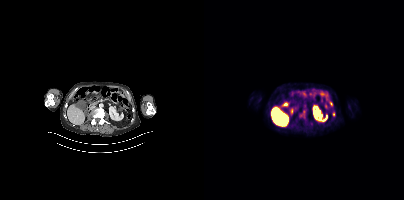
Findings: Coordinates are pixels of the whole 404×200 image, on the PET (right) panel. Small PSMA-avid foci (2 to 4 PET voxels across) near (center x, center y): (333, 114) | (331, 104).
Technique: Two-panel axial: CT | PSMA PET, 18F-PSMA tracer.